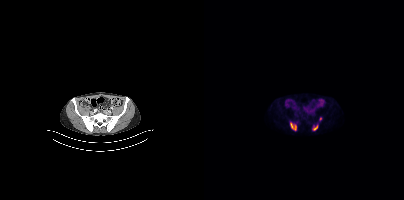
Paired axial CT (left) and PSMA PET (right), [18F]PSMA-1007 tracer. Acquired on Siemens Biograph mCT Flow 20. Slice 97 of 377.
Coordinates are pixels of the whole 404×200 image, on the PET (right) panel. PSMA-avid tumor lesion bounding boxes (partial; 1 more focus not listed):
| # | x0 | y0 | x1 | y1 |
|---|---|---|---|---|
| 1 | 290 | 122 | 296 | 130 |
| 2 | 313 | 125 | 317 | 130 |